Left: CT. Right: PSMA PET, same axial level, 18F tracer.
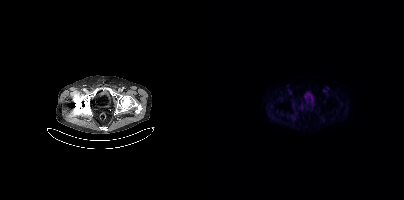
No PSMA-avid tumor lesions on this slice.